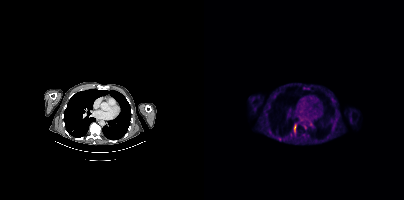
Two-panel axial: CT | PSMA PET, 18F-PSMA tracer. Acquired on Siemens Biograph mCT Flow 20. PET matrix 200×200, 4.1 mm in-plane voxel size.
Coordinates are pixels of the whole 404×200 image, on the PET (right) panel. PSMA-avid tumor lesion bounding boxes:
| # | x0 | y0 | x1 | y1 |
|---|---|---|---|---|
| 1 | 294 | 124 | 296 | 132 |